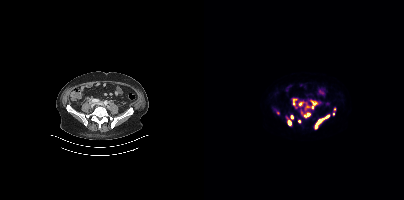
- Two-panel axial: CT | PSMA PET, 18F-PSMA tracer
- slice 145 of 444
Findings: Coordinates are pixels of the whole 404×200 image, on the PET (right) panel. PSMA-avid tumor lesion bounding boxes (x0, y0)-(x1, y1): (315, 114)-(329, 129) / (311, 100)-(317, 108) / (304, 112)-(310, 117) / (299, 101)-(306, 105) / (287, 120)-(291, 125) / (293, 99)-(296, 105) / (290, 115)-(293, 119). Small PSMA-avid foci (2 to 4 PET voxels across) near (center x, center y): (299, 121) / (307, 106) / (333, 113) / (334, 108).